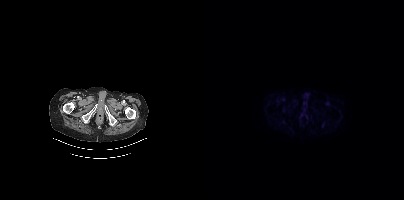
{"modality":"PSMA PET/CT","view":"axial","tracer":"[18F]PSMA-1007","image_size":[404,200],"boxes_on":"pet_panel","coord_format":"x0,y0,x1,y1","psma_avid_lesions":false}